- Left: CT. Right: PSMA PET, same axial level, 68Ga tracer
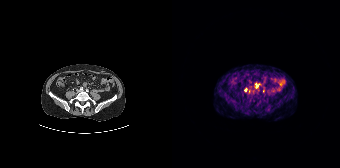
Findings: Coordinates are pixels of the whole 340×168 image, on the PET (right) panel. PSMA-avid tumor lesion bounding box (x1, y1, x2, y2): x1=255 y1=83 x2=259 y2=88. Small PSMA-avid focus (2 to 4 PET voxels across) near (center x, center y): (245, 89).